modality: PSMA PET/CT | tracer: 18F-PSMA | view: axial
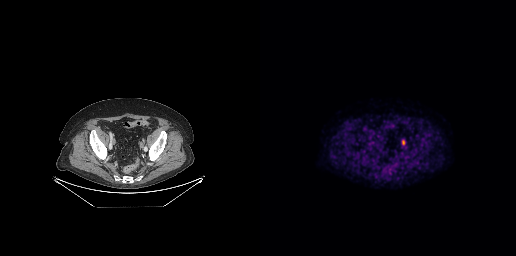
Coordinates are pixels of the whole 516×256 image, on the PET (right) panel. PSMA-avid tumor lesion bounding box (x1, y1, x2, y2): x1=402 y1=139 x2=405 y2=145.